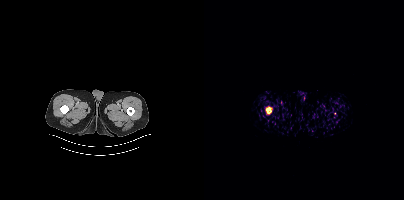
Coordinates are pixels of the whole 404×200 image, on the PET (right) panel. PSMA-avid tumor lesion bounding box (x1, y1, x2, y2): x1=266 y1=107 x2=271 y2=113.